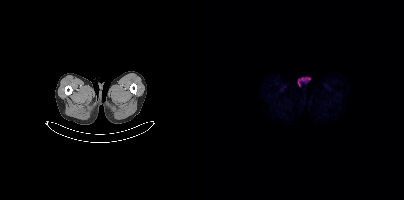
This slice has no annotated PSMA-avid lesion.